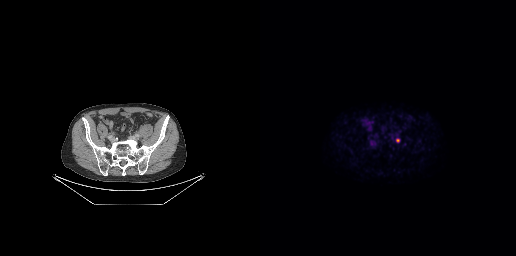
Coordinates are pixels of the whole 516×256 image, on the PET (right) panel. PSMA-avid tumor lesion bounding box (x0,y0,x1,y1): [396,138,399,142]. Paired axial CT (left) and PSMA PET (right), 18F-PSMA tracer. PET matrix 256×256, 2.7 mm in-plane voxel size.